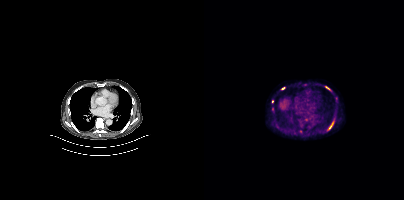
Coordinates are pixels of the whole 404×200 image, on the PET (right) panel. PSMA-avid tumor lesion bounding boxes (x0,y0,x1,y1): [328,122,333,129]; [325,86,329,89]; [281,87,285,89]. Small PSMA-avid focus (2 to 4 PET voxels across) near (center x, center y): (272, 101).